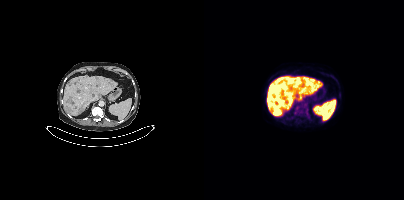
Technique: Left: CT. Right: PSMA PET, same axial level, [18F]PSMA-1007 tracer. acquired on Siemens Biograph mCT Flow 20. slice position z = -1207 mm.
Findings: Coordinates are pixels of the whole 404×200 image, on the PET (right) panel. PSMA-avid tumor lesion bounding boxes (x0, y0)-(x1, y1): (270, 106)-(279, 114); (269, 97)-(275, 104); (297, 77)-(302, 81); (296, 107)-(300, 112).